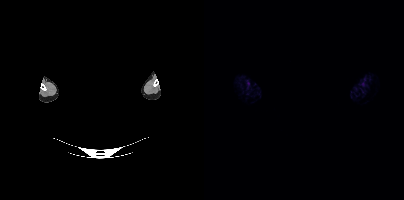
The face region was removed for patient privacy by blanking a rectangle over the head. Two-panel axial: CT | PSMA PET, 68Ga tracer. This slice has no annotated PSMA-avid lesion.